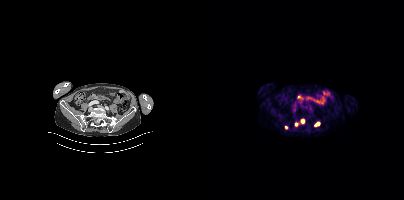
{"image_size":[404,200],"boxes_on":"pet_panel","coord_format":"x0,y0,x1,y1","lesion_bboxes":[[294,118,305,126],[314,122,319,126]],"small_foci_centers":[[286,127]],"modality":"PSMA PET/CT","view":"axial","tracer":"18F"}